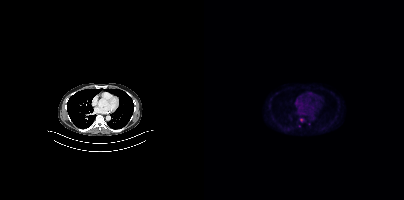
Coordinates are pixels of the whole 404×200 image, on the PET (right) panel. Small PSMA-avid focus (2 to 4 PET voxels across) near (center x, center y): (301, 120).